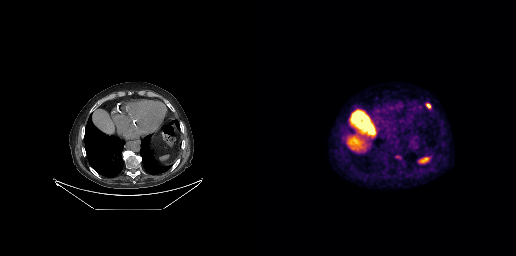
Left: CT. Right: PSMA PET, same axial level, 18F tracer. PET matrix 256×256, 2.7 mm in-plane voxel size.
Coordinates are pixels of the whole 516×256 image, on the PET (right) panel. PSMA-avid tumor lesion bounding boxes:
| # | x0 | y0 | x1 | y1 |
|---|---|---|---|---|
| 1 | 426 | 103 | 430 | 108 |